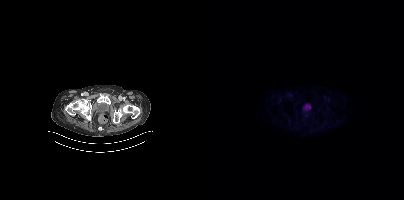
No PSMA-avid tumor lesions on this slice.
modality: PSMA PET/CT | tracer: 18F | view: axial